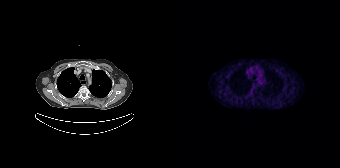
Left: CT. Right: PSMA PET, same axial level, 68Ga tracer. Acquired on Siemens Biograph 64-4R TruePoint. Slice position z = -1063 mm. PET matrix 168×168, 4.1 mm in-plane voxel size. Negative for PSMA-avid disease on this slice.